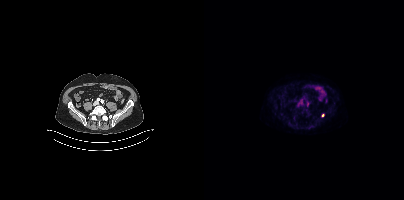
modality: PSMA PET/CT | tracer: 18F-PSMA | view: axial
Coordinates are pixels of the whole 404×200 image, on the PET (right) panel. (showing 2 of 3 foci) Small PSMA-avid foci (2 to 4 PET voxels across) near (center x, center y): (307, 104) / (322, 115).